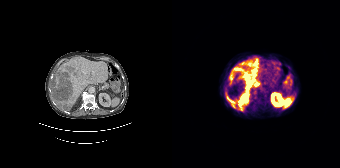
{"modality":"PSMA PET/CT","view":"axial","tracer":"[68Ga]Ga-PSMA-11","image_size":[340,168],"boxes_on":"pet_panel","coord_format":"x0,y0,x1,y1","lesion_bboxes":[[238,58,259,103],[229,66,240,85],[227,97,236,108],[240,104,244,108]],"small_foci_centers":[[225,92]]}